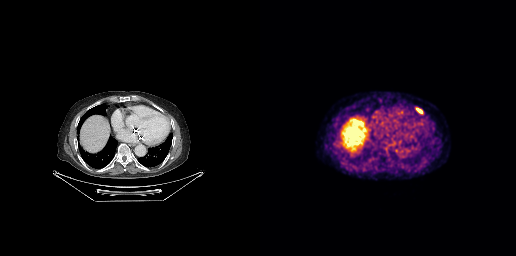
- Left: CT. Right: PSMA PET, same axial level, 18F-PSMA tracer
- acquired on GE Discovery 690
- slice 179 of 263
Findings: Coordinates are pixels of the whole 516×256 image, on the PET (right) panel. PSMA-avid tumor lesion bounding box (x0,y0,x1,y1): [417,108,422,112].